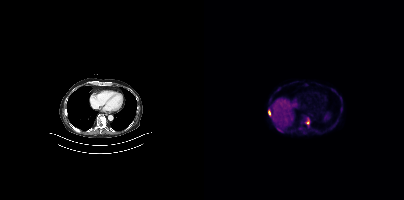
{"modality":"PSMA PET/CT","view":"axial","tracer":"[18F]PSMA-1007","image_size":[404,200],"boxes_on":"pet_panel","coord_format":"x0,y0,x1,y1","lesion_bboxes":[[303,116,309,125]],"small_foci_centers":[[269,112],[280,130]]}